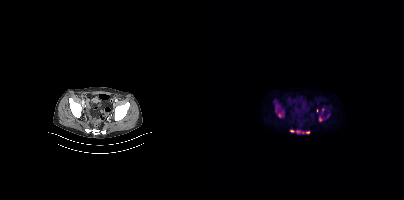
Coordinates are pixels of the whole 404×200 image, on the PET (right) panel. (showing 6 of 8 foci) PSMA-avid tumor lesion bounding boxes (x0, y0)-(x1, y1): (319, 116)-(322, 121) | (278, 113)-(281, 117) | (290, 130)-(294, 132) | (296, 130)-(300, 132). Small PSMA-avid foci (2 to 4 PET voxels across) near (center x, center y): (307, 132) | (302, 132).